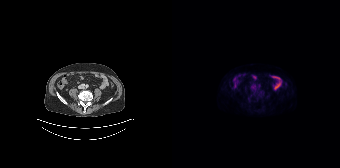
No tumor lesions annotated on this slice.
modality: PSMA PET/CT | tracer: 18F | view: axial | PET matrix: 168×168